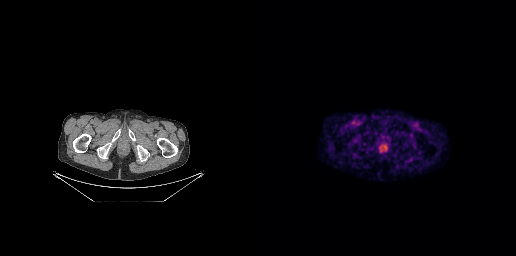
{"image_size":[516,256],"boxes_on":"pet_panel","coord_format":"x0,y0,x1,y1","psma_avid_lesions":false,"modality":"PSMA PET/CT","view":"axial","tracer":"[68Ga]Ga-PSMA-11"}